Left: CT. Right: PSMA PET, same axial level, 68Ga-PSMA tracer. PET matrix 168×168, 4.1 mm in-plane voxel size.
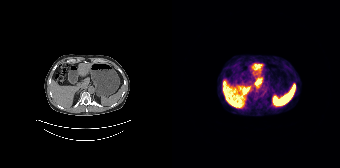
No PSMA-avid tumor lesions on this slice.